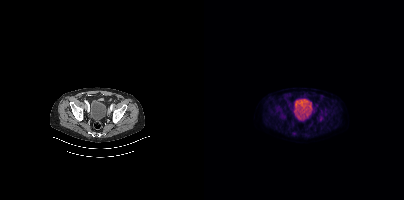
{"modality":"PSMA PET/CT","view":"axial","tracer":"[18F]PSMA-1007","image_size":[404,200],"boxes_on":"pet_panel","coord_format":"x0,y0,x1,y1","psma_avid_lesions":false}